Technique: Left: CT. Right: PSMA PET, same axial level, 18F tracer. acquired on Siemens Biograph mCT Flow 20. slice position z = -1191 mm.
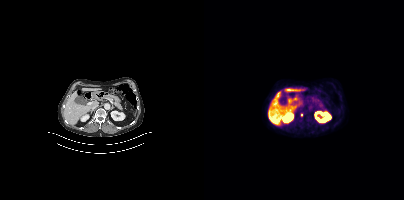
Findings: Coordinates are pixels of the whole 404×200 image, on the PET (right) panel. Small PSMA-avid focus (2 to 4 PET voxels across) near (center x, center y): (301, 114).